Left: CT. Right: PSMA PET, same axial level, 18F tracer. Acquired on Siemens Biograph mCT Flow 20.
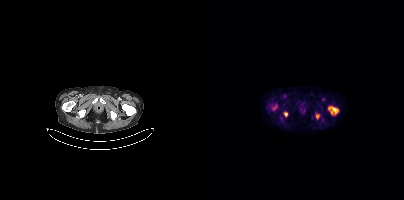
Coordinates are pixels of the whole 404×200 image, on the PET (right) panel. PSMA-avid tumor lesion bounding boxes:
| # | x0 | y0 | x1 | y1 |
|---|---|---|---|---|
| 1 | 328 | 106 | 338 | 114 |
| 2 | 283 | 112 | 287 | 116 |
| 3 | 316 | 114 | 319 | 118 |
| 4 | 273 | 105 | 276 | 109 |